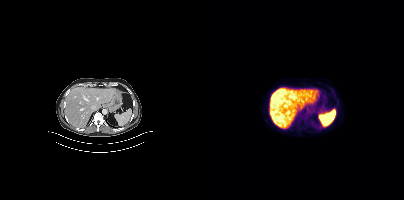
No tumor lesions annotated on this slice.